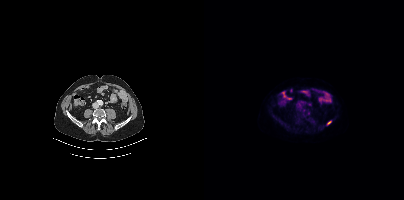
{"modality":"PSMA PET/CT","view":"axial","tracer":"18F-PSMA","image_size":[404,200],"boxes_on":"pet_panel","coord_format":"x0,y0,x1,y1","lesion_bboxes":[[327,121,331,124]]}